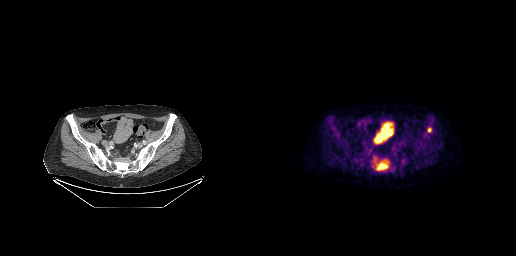
Left: CT. Right: PSMA PET, same axial level, 18F-PSMA tracer. Acquired on GE Discovery 690. Slice position z = -840 mm. PET matrix 256×256, 2.7 mm in-plane voxel size. Coordinates are pixels of the whole 516×256 image, on the PET (right) panel. PSMA-avid tumor lesion bounding box (x1, y1, x2, y2): x1=377 y1=163 x2=387 y2=169. Small PSMA-avid focus (2 to 4 PET voxels across) near (center x, center y): (429, 130).